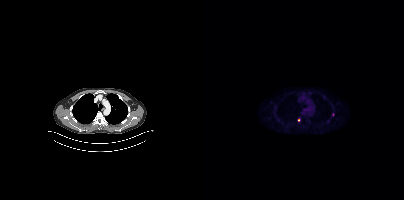
modality: PSMA PET/CT | tracer: 18F | view: axial
Coordinates are pixels of the whole 404×200 image, on the PET (right) panel. Small PSMA-avid foci (2 to 4 PET voxels across) near (center x, center y): (333, 114) | (298, 120).